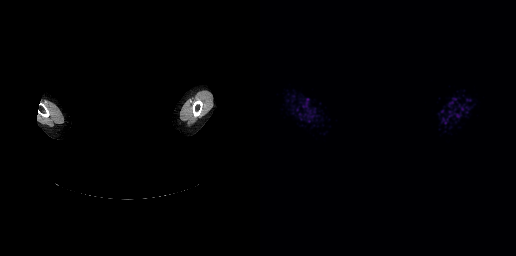
Negative for PSMA-avid disease on this slice. Left: CT. Right: PSMA PET, same axial level, 18F-PSMA tracer. Slice position z = 4 mm. An anonymization step blacked out a rectangle over the head in this scan.